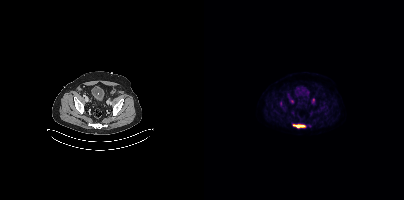
Left: CT. Right: PSMA PET, same axial level, 18F tracer. Acquired on Siemens Biograph mCT Flow 20. PET matrix 200×200, 4.1 mm in-plane voxel size.
Coordinates are pixels of the whole 404×200 image, on the PET (right) panel. PSMA-avid tumor lesion bounding boxes (partial; 1 more focus not listed):
| # | x0 | y0 | x1 | y1 |
|---|---|---|---|---|
| 1 | 293 | 124 | 305 | 128 |